Paired axial CT (left) and PSMA PET (right), 68Ga tracer. Slice 108 of 409. PET matrix 200×200, 4.1 mm in-plane voxel size.
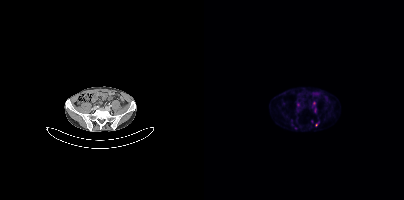
Coordinates are pixels of the whole 404×200 image, on the PET (right) panel. (showing 3 of 5 foci) Small PSMA-avid foci (2 to 4 PET voxels across) near (center x, center y): (312, 121) / (298, 105) / (292, 124).